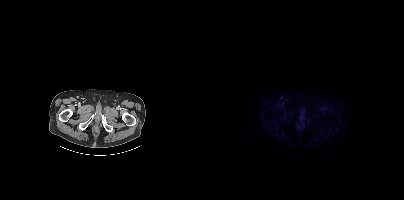
This slice has no annotated PSMA-avid lesion.